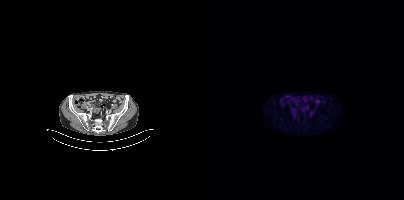
Technique: Two-panel axial: CT | PSMA PET, [18F]PSMA-1007 tracer. slice position z = -1433 mm. PET matrix 200×200, 4.1 mm in-plane voxel size.
Findings: This slice has no annotated PSMA-avid lesion.